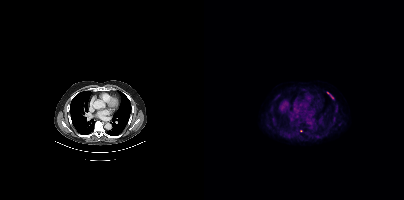
{"image_size":[404,200],"boxes_on":"pet_panel","coord_format":"x0,y0,x1,y1","lesion_bboxes":[[327,92,333,98]],"small_foci_centers":[[301,130]],"modality":"PSMA PET/CT","view":"axial","tracer":"18F-PSMA"}